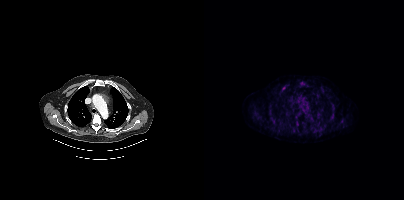
Coordinates are pixels of the whole 404×200 image, on the PET (right) panel. Small PSMA-avid focus (2 to 4 PET voxels across) near (center x, center y): (283, 88).